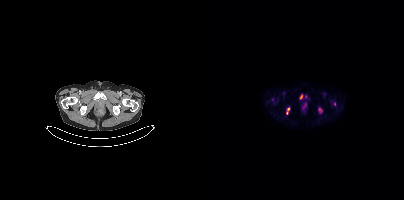
Findings: Coordinates are pixels of the whole 404×200 image, on the PET (right) panel. PSMA-avid tumor lesion bounding boxes (x0,y0,x1,y1): [286,107,290,114]; [300,94,302,99]. Small PSMA-avid foci (2 to 4 PET voxels across) near (center x, center y): (320, 109); (305, 96).
Technique: Left: CT. Right: PSMA PET, same axial level, 18F-PSMA tracer. slice position z = -1512 mm. PET matrix 200×200, 4.1 mm in-plane voxel size.